Left: CT. Right: PSMA PET, same axial level, [68Ga]Ga-PSMA-11 tracer.
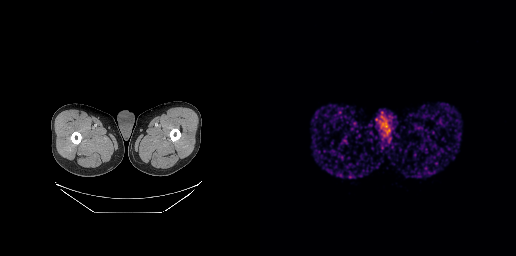
Negative for PSMA-avid disease on this slice.